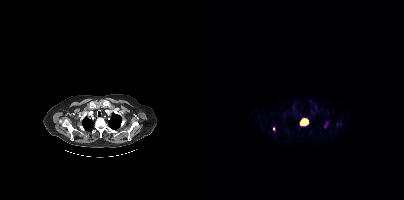
{"modality":"PSMA PET/CT","view":"axial","tracer":"18F","image_size":[404,200],"boxes_on":"pet_panel","coord_format":"x0,y0,x1,y1","lesion_bboxes":[[300,117,309,125]],"small_foci_centers":[[273,129]]}